Two-panel axial: CT | PSMA PET, 68Ga tracer. Acquired on Siemens Biograph mCT Flow 20. Slice position z = 851 mm. PET matrix 200×200, 4.1 mm in-plane voxel size.
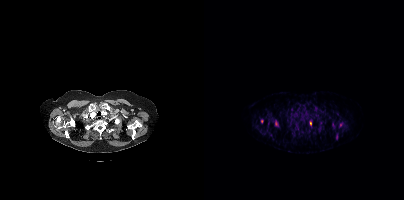
Coordinates are pixels of the whole 404×200 image, on the PET (right) panel. (showing 3 of 5 foci) Small PSMA-avid foci (2 to 4 PET voxels across) near (center x, center y): (310, 122) / (340, 125) / (261, 121).